modality: PSMA PET/CT | tracer: [18F]PSMA-1007 | view: axial | PET matrix: 200×200
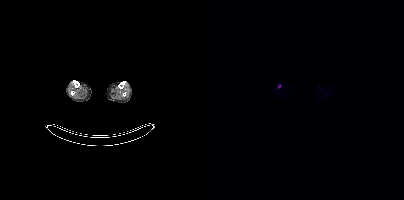
Coordinates are pixels of the whole 404×200 image, on the PET (right) panel. Small PSMA-avid focus (2 to 4 PET voxels across) near (center x, center y): (279, 86).